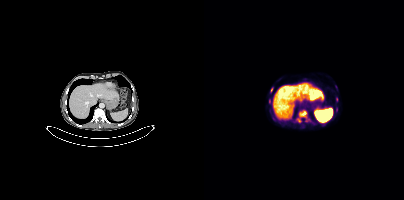
Paired axial CT (left) and PSMA PET (right), [18F]PSMA-1007 tracer. Acquired on Siemens Biograph mCT Flow 20. PET matrix 200×200, 4.1 mm in-plane voxel size. Coordinates are pixels of the whole 404×200 image, on the PET (right) panel. (showing 3 of 4 foci) PSMA-avid tumor lesion bounding box (x0,y0,x1,y1): [299,110,306,117]. Small PSMA-avid foci (2 to 4 PET voxels across) near (center x, center y): (298, 120); (271, 89).